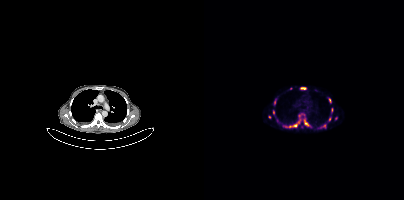
Coordinates are pixels of the whole 404×200 image, on the PET (right) panel. (showing 8 of 14 foci) PSMA-avid tumor lesion bounding boxes (x1, y1, x2, y2): x1=294 y1=119 x2=300 y2=126 | x1=301 y1=87 x2=305 y2=89 | x1=304 y1=119 x2=308 y2=125 | x1=329 y1=98 x2=331 y2=102 | x1=274 y1=100 x2=275 y2=104 | x1=302 y1=113 x2=305 y2=117 | x1=273 y1=110 x2=274 y2=114. Small PSMA-avid focus (2 to 4 PET voxels across) near (center x, center y): (329, 119).